modality: PSMA PET/CT | tracer: 18F-PSMA | view: axial | de-identification: privacy mask over head
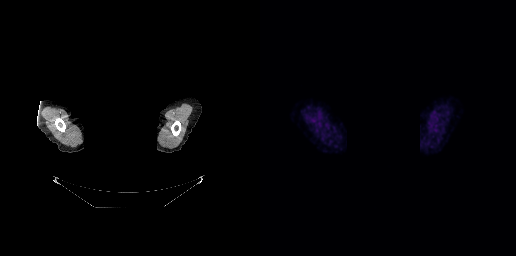
Negative for PSMA-avid disease on this slice.